Technique: Left: CT. Right: PSMA PET, same axial level, 18F tracer. acquired on Siemens Biograph mCT Flow 20.
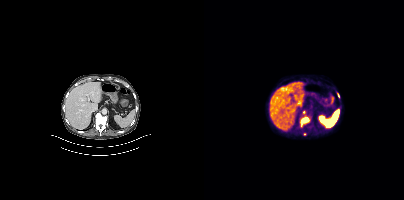
Findings: Coordinates are pixels of the whole 404×200 image, on the PET (right) panel. (showing 3 of 4 foci) PSMA-avid tumor lesion bounding boxes (x1, y1, x2, y2): x1=300 y1=116 x2=310 y2=127 / x1=337 y1=93 x2=339 y2=97. Small PSMA-avid focus (2 to 4 PET voxels across) near (center x, center y): (304, 112).